Two-panel axial: CT | PSMA PET, 68Ga-PSMA tracer. Acquired on Siemens Biograph 64-4R TruePoint.
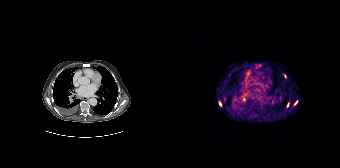
Coordinates are pixels of the whole 340×168 image, on the PET (right) panel. (showing 3 of 5 foci) PSMA-avid tumor lesion bounding box (x1, y1, x2, y2): x1=294 y1=101 x2=297 y2=105. Small PSMA-avid foci (2 to 4 PET voxels across) near (center x, center y): (220, 103) | (287, 104).